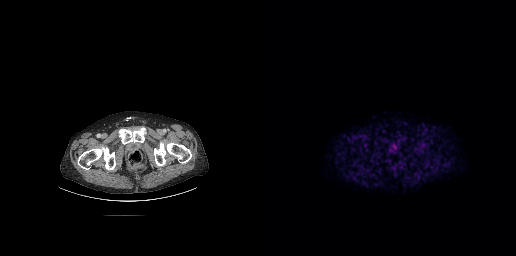
Left: CT. Right: PSMA PET, same axial level, [18F]PSMA-1007 tracer. Acquired on GE Discovery 690. No tumor lesions annotated on this slice.